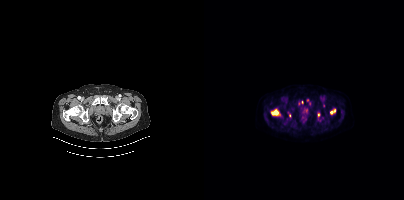
Coordinates are pixels of the whole 404×200 image, on the PET (right) panel. PSMA-avid tumor lesion bounding boxes (x0,y0,x1,y1): [271,109,280,115], [330,108,335,113], [288,112,290,116], [323,103,324,107]. Small PSMA-avid foci (2 to 4 PET voxels across) near (center x, center y): (299, 103), (307, 100), (302, 102), (318, 114).